Facial anatomy redacted by setting a rectangular region of the head to black.
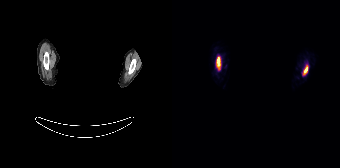
Coordinates are pixels of the whole 340×168 image, on the PET (right) panel. PSMA-avid tumor lesion bounding boxes (x1, y1, x2, y2): x1=216 y1=57 x2=220 y2=69; x1=302 y1=65 x2=308 y2=75.